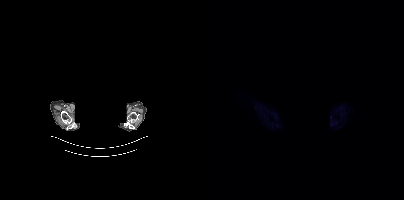
modality: PSMA PET/CT | tracer: 18F | view: axial | deidentification: head region blacked out before release
Negative for PSMA-avid disease on this slice.